Two-panel axial: CT | PSMA PET, [68Ga]Ga-PSMA-11 tracer. PET matrix 256×256, 2.7 mm in-plane voxel size.
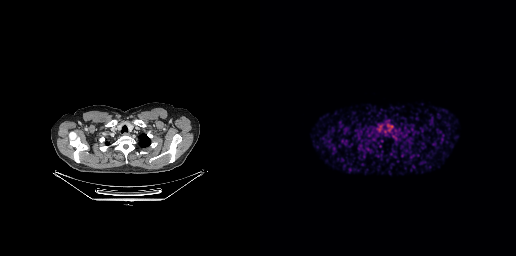
This slice has no annotated PSMA-avid lesion.